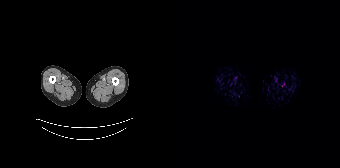
No tumor lesions annotated on this slice. Left: CT. Right: PSMA PET, same axial level, 18F tracer. Acquired on Siemens Biograph 64-4R TruePoint. PET matrix 168×168, 4.1 mm in-plane voxel size.